Left: CT. Right: PSMA PET, same axial level, 18F-PSMA tracer. Slice 8 of 395.
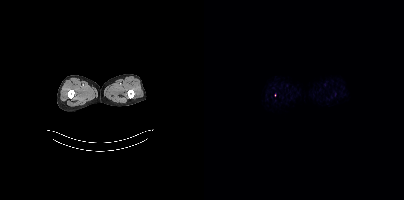
Only PSMA-avid lesion pieces thinner than 2 PET voxels on this slice (not listed).